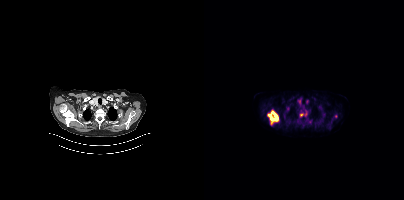
Coordinates are pixels of the whole 404×200 image, on the PET (right) panel. (showing 6 of 7 foci) PSMA-avid tumor lesion bounding box (x1, y1, x2, y2): x1=268 y1=111 x2=278 y2=123. Small PSMA-avid foci (2 to 4 PET voxels across) near (center x, center y): (288, 108); (301, 114); (336, 116); (310, 121); (305, 114).